Two-panel axial: CT | PSMA PET, 18F-PSMA tracer. Acquired on Siemens Biograph mCT Flow 20. Slice 64 of 462.
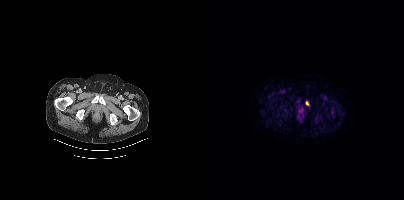
Coordinates are pixels of the whole 404×200 image, on the PET (right) panel. PSMA-avid tumor lesion bounding boxes:
| # | x0 | y0 | x1 | y1 |
|---|---|---|---|---|
| 1 | 306 | 101 | 309 | 105 |